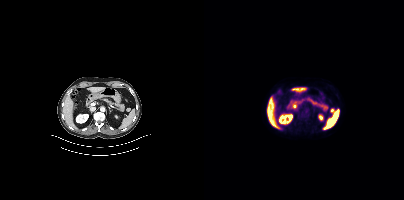
Coordinates are pixels of the whole 404×200 image, on the PET (right) panel. Small PSMA-avid focus (2 to 4 PET voxels across) near (center x, center y): (332, 110). Paired axial CT (left) and PSMA PET (right), 18F-PSMA tracer.